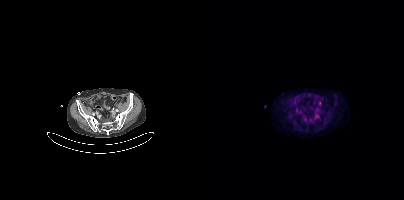
- Paired axial CT (left) and PSMA PET (right), 18F-PSMA tracer
- PET matrix 200×200, 4.1 mm in-plane voxel size
Findings: Coordinates are pixels of the whole 404×200 image, on the PET (right) panel. (showing 2 of 3 foci) PSMA-avid tumor lesion bounding box (x1, y1, x2, y2): x1=315 y1=114 x2=316 y2=118. Small PSMA-avid focus (2 to 4 PET voxels across) near (center x, center y): (296, 110).